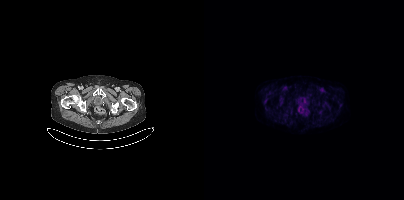
{"image_size":[404,200],"boxes_on":"pet_panel","coord_format":"x0,y0,x1,y1","psma_avid_lesions":false,"modality":"PSMA PET/CT","view":"axial","tracer":"18F-PSMA"}